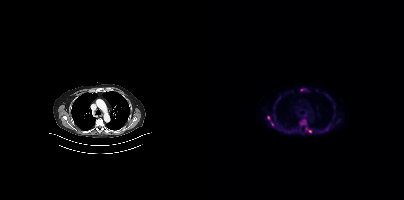
Left: CT. Right: PSMA PET, same axial level, 18F tracer.
Coordinates are pixels of the whole 404×200 image, on the PET (right) panel. PSMA-avid tumor lesion bounding boxes (partial; 1 more focus not listed):
| # | x0 | y0 | x1 | y1 |
|---|---|---|---|---|
| 1 | 300 | 119 | 306 | 125 |
| 2 | 325 | 125 | 329 | 131 |
| 3 | 305 | 127 | 311 | 132 |
Small PSMA-avid foci (2 to 4 PET voxels across) near (center x, center y): (268, 117); (272, 123).